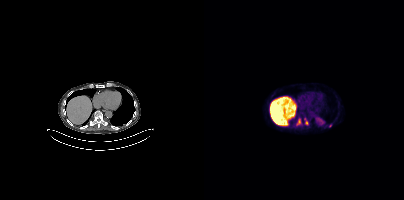
Coordinates are pixels of the whole 404×200 image, on the PET (right) panel. PSMA-avid tumor lesion bounding boxes (x1, y1, x2, y2): x1=296 y1=119 x2=303 y2=126 / x1=305 y1=118 x2=308 y2=125. Small PSMA-avid focus (2 to 4 PET voxels across) near (center x, center y): (330, 125).